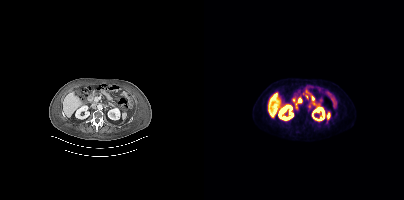
Two-panel axial: CT | PSMA PET, 18F-PSMA tracer. Slice 155 of 344. PET matrix 200×200, 4.1 mm in-plane voxel size. No tumor lesions annotated on this slice.